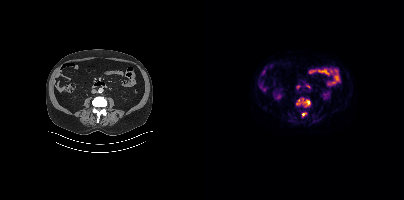
Findings: Coordinates are pixels of the whole 404×200 image, on the PET (right) panel. PSMA-avid tumor lesion bounding boxes (x0,y0,x1,y1): [296,98,310,107], [302,113,306,116].
Technique: Two-panel axial: CT | PSMA PET, 18F tracer. acquired on Siemens Biograph mCT Flow 20. PET matrix 200×200, 4.1 mm in-plane voxel size.